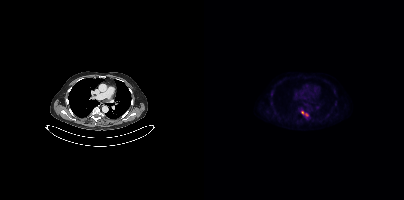
{"modality":"PSMA PET/CT","view":"axial","tracer":"18F-PSMA","image_size":[404,200],"boxes_on":"pet_panel","coord_format":"x0,y0,x1,y1","lesion_bboxes":[[301,110,307,115]]}